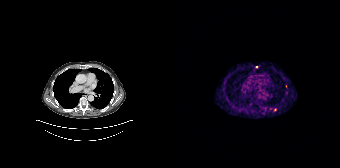
modality: PSMA PET/CT | tracer: 68Ga | view: axial
Coordinates are pixels of the whole 340×168 image, on the PET (right) panel. (showing 2 of 3 foci) Small PSMA-avid foci (2 to 4 PET voxels across) near (center x, center y): (274, 109) | (256, 66).